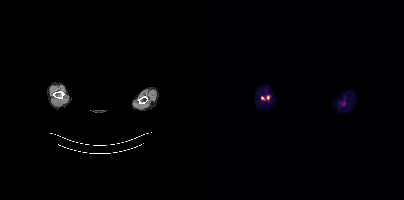
{"modality":"PSMA PET/CT","view":"axial","tracer":"[18F]PSMA-1007","image_size":[404,200],"boxes_on":"pet_panel","coord_format":"x0,y0,x1,y1","psma_avid_lesions":false,"deidentification":"privacy mask over head"}